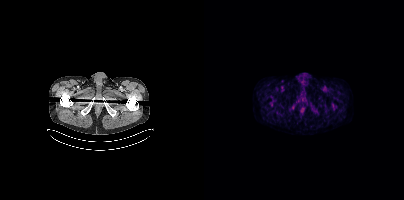
modality: PSMA PET/CT | tracer: [18F]PSMA-1007 | view: axial
This slice has no annotated PSMA-avid lesion.